Two-panel axial: CT | PSMA PET, [18F]PSMA-1007 tracer. Slice position z = -1202 mm. PET matrix 200×200, 4.1 mm in-plane voxel size.
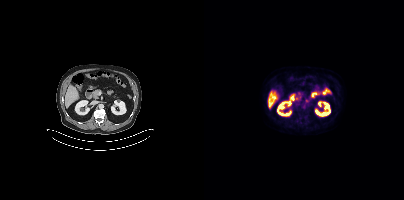
This slice has no annotated PSMA-avid lesion.